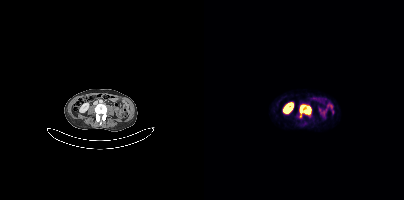
Coordinates are pixels of the whole 404×200 image, on the PET (right) panel. PSMA-avid tumor lesion bounding box (x0,y0,x1,y1): [300,104,311,116].